Two-panel axial: CT | PSMA PET, 68Ga-PSMA tracer. Acquired on Siemens Biograph 64-4R TruePoint. Slice position z = -360 mm.
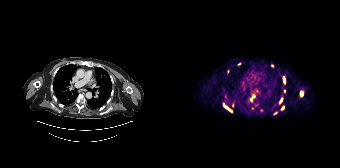
Coordinates are pixels of the whole 340×168 image, on the PET (right) panel. (showing 9 of 12 foci) PSMA-avid tumor lesion bounding boxes (x0, y0)-(x1, y1): (223, 104)-(232, 111) / (300, 91)-(303, 96) / (283, 77)-(285, 83). Small PSMA-avid foci (2 to 4 PET voxels across) near (center x, center y): (281, 100) / (284, 91) / (283, 107) / (275, 113) / (272, 65) / (239, 63).